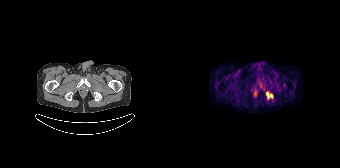
Coordinates are pixels of the whole 340×168 image, on the PET (right) panel. (showing 2 of 4 foci) PSMA-avid tumor lesion bounding box (x1, y1, x2, y2): x1=266 y1=92 x2=273 y2=98. Small PSMA-avid focus (2 to 4 PET voxels across) near (center x, center y): (260, 85).